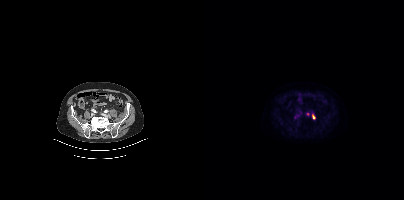
{"modality":"PSMA PET/CT","view":"axial","tracer":"[18F]PSMA-1007","image_size":[404,200],"boxes_on":"pet_panel","coord_format":"x0,y0,x1,y1","lesion_bboxes":[[294,115,299,119],[312,114,314,118]],"small_foci_centers":[[308,114]]}